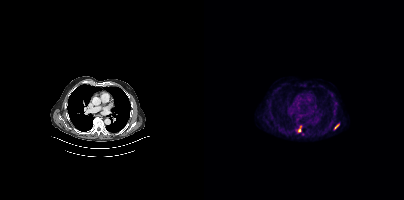
Technique: Left: CT. Right: PSMA PET, same axial level, 18F tracer.
Findings: Coordinates are pixels of the whole 404×200 image, on the PET (right) panel. PSMA-avid tumor lesion bounding boxes (x0, y0)-(x1, y1): (298, 126)-(301, 131) | (335, 124)-(338, 128).